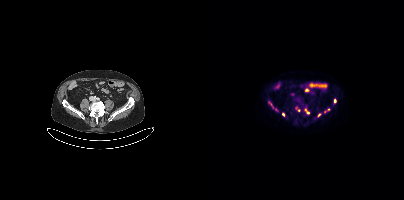
Coordinates are pixels of the whole 404×200 image, on the PET (right) panel. PSMA-avid tumor lesion bounding boxes (x1, y1, x2, y2): x1=324 y1=108 x2=330 y2=112 | x1=270 y1=104 x2=273 y2=108. Small PSMA-avid foci (2 to 4 PET voxels across) near (center x, center y): (305, 109) | (334, 100) | (283, 114) | (319, 115) | (296, 108) | (308, 112) | (275, 109) | (298, 110).